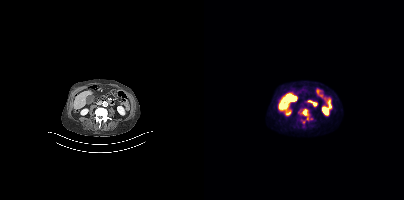
Coordinates are pixels of the whole 404×200 image, on the PET (right) panel. (showing 2 of 3 foci) PSMA-avid tumor lesion bounding box (x1, y1, x2, y2): x1=299 y1=108 x2=309 y2=120. Small PSMA-avid focus (2 to 4 PET voxels across) near (center x, center y): (304, 122).